modality: PSMA PET/CT | tracer: [18F]PSMA-1007 | view: axial
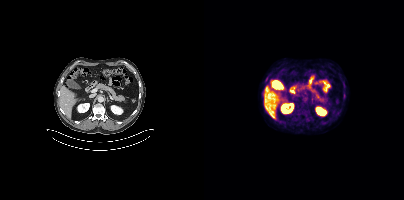
No PSMA-avid tumor lesions on this slice.